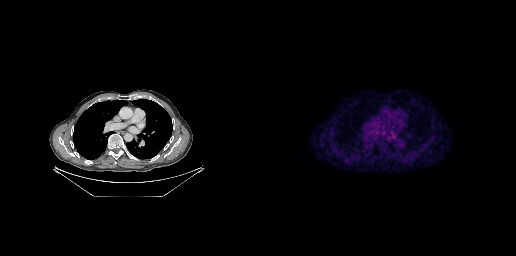
Coordinates are pixels of the whole 516×256 image, on the PET (right) panel. PSMA-avid tumor lesion bounding box (x0, y0)-(x1, y1): (391, 134)-(396, 139).
modality: PSMA PET/CT | tracer: 18F | view: axial | PET matrix: 256×256